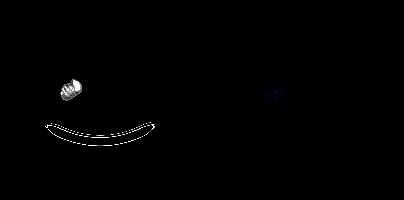
Findings: No PSMA-avid tumor lesions on this slice.
Technique: Two-panel axial: CT | PSMA PET, [18F]PSMA-1007 tracer. slice 2 of 963.